Technique: Left: CT. Right: PSMA PET, same axial level, 18F tracer.
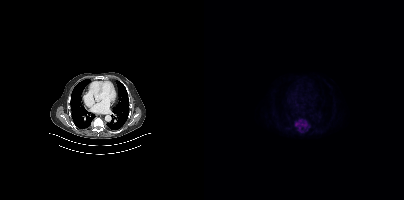
Findings: Coordinates are pixels of the whole 404×200 image, on the PET (right) panel. PSMA-avid tumor lesion bounding boxes (x0,y0,x1,y1): [295,119,303,127]; [304,125,310,131].